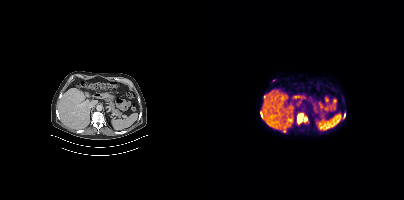
Coordinates are pixels of the whole 404×200 image, on the PET (right) panel. PSMA-avid tumor lesion bounding box (x1, y1, x2, y2): x1=297 y1=114 x2=307 y2=123.